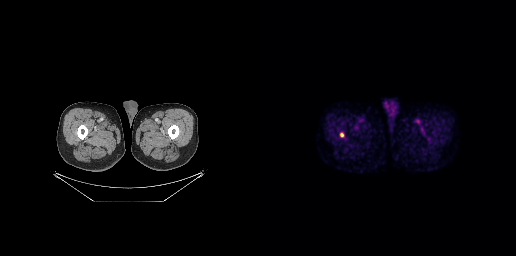
Findings: Coordinates are pixels of the whole 516×256 image, on the PET (right) panel. Small PSMA-avid focus (2 to 4 PET voxels across) near (center x, center y): (342, 134).
Technique: Left: CT. Right: PSMA PET, same axial level, [18F]PSMA-1007 tracer. slice position z = -1034 mm. PET matrix 256×256, 2.7 mm in-plane voxel size.